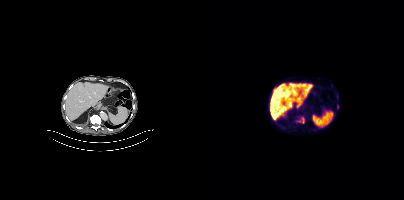
Findings: Coordinates are pixels of the whole 404×200 image, on the PET (right) panel. PSMA-avid tumor lesion bounding box (x0,y0,x1,y1): [298,117,304,123]. Small PSMA-avid focus (2 to 4 PET voxels across) near (center x, center y): (337, 106).
Technique: Paired axial CT (left) and PSMA PET (right), 18F tracer.